modality: PSMA PET/CT | tracer: [18F]PSMA-1007 | view: axial | PET matrix: 200×200
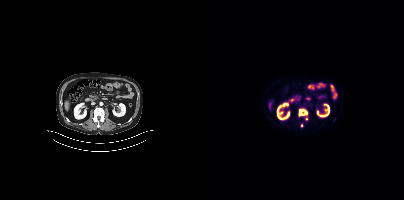
Coordinates are pixels of the whole 404×200 image, on the PET (right) panel. PSMA-avid tumor lesion bounding box (x0,y0,x1,y1): [298,108,307,116]. Small PSMA-avid foci (2 to 4 PET voxels across) near (center x, center y): (306, 119) (301, 125).